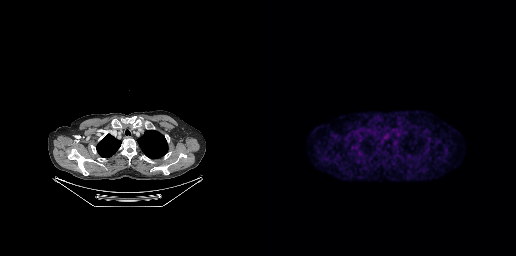
Negative for PSMA-avid disease on this slice.